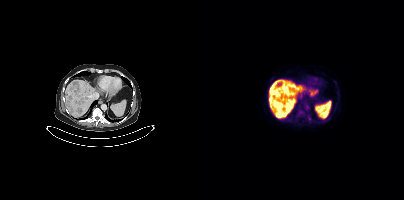
- Two-panel axial: CT | PSMA PET, 18F tracer
- acquired on Siemens Biograph mCT Flow 20
- slice 258 of 431
- PET matrix 200×200, 4.1 mm in-plane voxel size
Findings: Coordinates are pixels of the whole 404×200 image, on the PET (right) panel. PSMA-avid tumor lesion bounding boxes (x0,y0,x1,y1): [271,89,277,96]; [276,82,281,87]; [277,111,281,115]. Small PSMA-avid foci (2 to 4 PET voxels across) near (center x, center y): (301, 111); (309, 118).